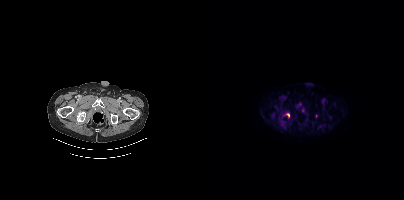
Technique: Paired axial CT (left) and PSMA PET (right), 18F tracer. acquired on Siemens Biograph mCT Flow 20. PET matrix 200×200, 4.1 mm in-plane voxel size.
Findings: Only PSMA-avid lesion pieces thinner than 2 PET voxels on this slice (not listed).